- Two-panel axial: CT | PSMA PET, 18F-PSMA tracer
- slice position z = -941 mm
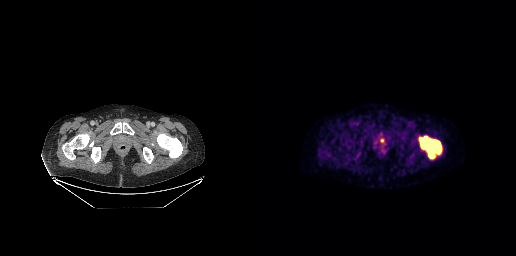
Findings: Coordinates are pixels of the whole 516×256 image, on the PET (right) panel. PSMA-avid tumor lesion bounding box (x0, y0)-(x1, y1): (419, 136)-(441, 158).